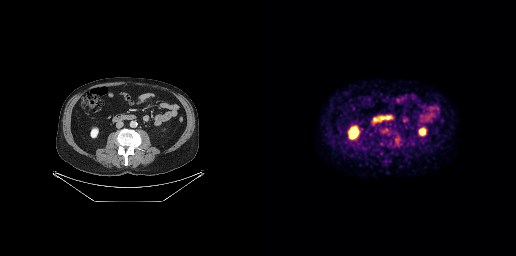
{"modality":"PSMA PET/CT","view":"axial","tracer":"18F","image_size":[516,256],"boxes_on":"pet_panel","coord_format":"x0,y0,x1,y1","lesion_bboxes":[[381,127,387,133],[395,137,399,144]]}